Two-panel axial: CT | PSMA PET, 18F-PSMA tracer. Acquired on Siemens Biograph mCT Flow 20. PET matrix 200×200, 4.1 mm in-plane voxel size.
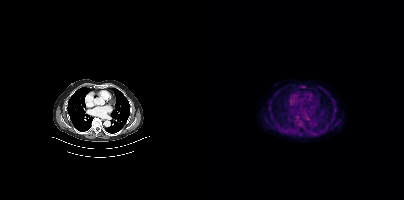
Coordinates are pixels of the whole 404×200 image, on the PET (right) panel. Small PSMA-avid focus (2 to 4 PET voxels across) near (center x, center y): (301, 125).